modality: PSMA PET/CT | tracer: 18F | view: axial | PET matrix: 200×200
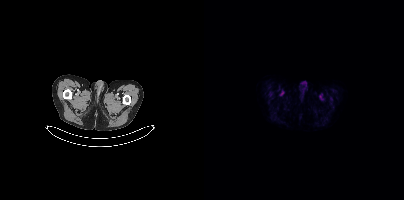
Negative for PSMA-avid disease on this slice.